Left: CT. Right: PSMA PET, same axial level, 18F tracer.
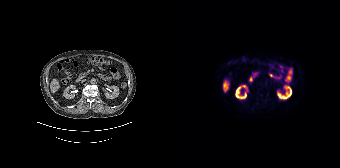
No PSMA-avid tumor lesions on this slice.